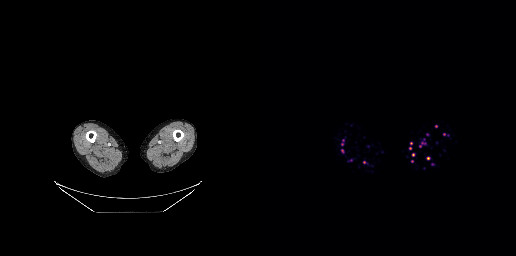
- Left: CT. Right: PSMA PET, same axial level, 68Ga-PSMA tracer
Findings: No tumor lesions annotated on this slice.